Technique: Left: CT. Right: PSMA PET, same axial level, 18F-PSMA tracer. slice 141 of 389. PET matrix 200×200, 4.1 mm in-plane voxel size.
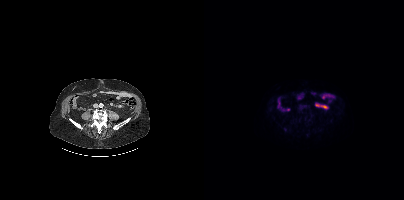
Findings: This slice has no annotated PSMA-avid lesion.